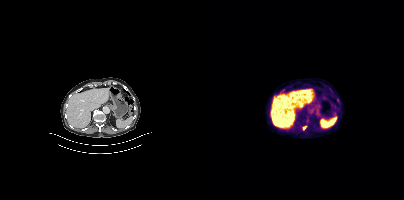
Coordinates are pixels of the whole 404×200 image, on the PET (right) panel. Small PSMA-avid focus (2 to 4 PET voxels across) near (center x, center y): (304, 128). Left: CT. Right: PSMA PET, same axial level, 18F-PSMA tracer. PET matrix 200×200, 4.1 mm in-plane voxel size.